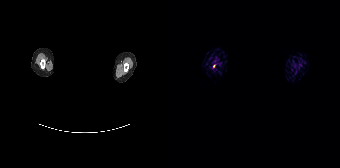
Findings: Coordinates are pixels of the whole 340×168 image, on the PET (right) panel. Small PSMA-avid focus (2 to 4 PET voxels across) near (center x, center y): (213, 65).
Technique: Paired axial CT (left) and PSMA PET (right), 68Ga tracer. slice 161 of 165.
Note: De-identified by setting a box covering the face to black before release.